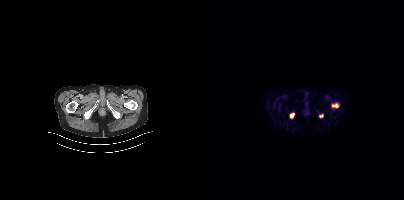
Coordinates are pixels of the whole 404×200 image, on the PET (right) panel. PSMA-avid tumor lesion bounding boxes (x0,y0,x1,y1): [332,104,338,107]; [290,113,294,117]. Small PSMA-avid focus (2 to 4 PET voxels across) near (center x, center y): (320, 115).